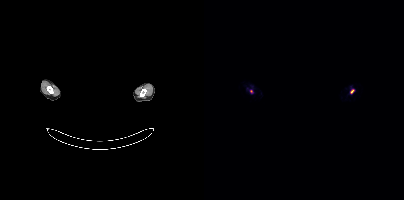
Face de-identified by blanking a block of the head. Left: CT. Right: PSMA PET, same axial level, 68Ga-PSMA tracer. Acquired on Siemens Biograph mCT Flow 20. Slice 380 of 393. PET matrix 200×200, 4.1 mm in-plane voxel size. Coordinates are pixels of the whole 404×200 image, on the PET (right) panel. Small PSMA-avid focus (2 to 4 PET voxels across) near (center x, center y): (352, 91).